Technique: Paired axial CT (left) and PSMA PET (right), 68Ga tracer. acquired on GE Discovery 690. PET matrix 256×256, 2.7 mm in-plane voxel size.
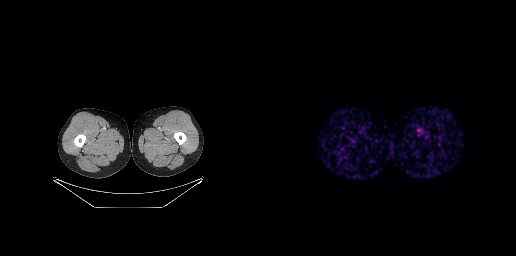
Findings: Negative for PSMA-avid disease on this slice.